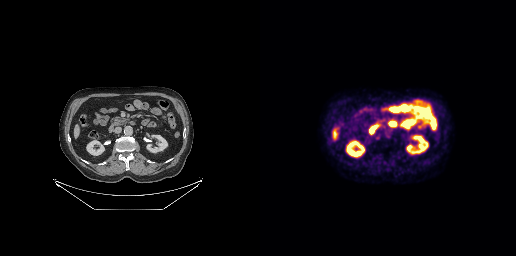
modality: PSMA PET/CT | tracer: [18F]PSMA-1007 | view: axial
Coordinates are pixels of the whole 516×256 image, on the PET (right) panel. Small PSMA-avid focus (2 to 4 PET voxels across) near (center x, center y): (377, 137).